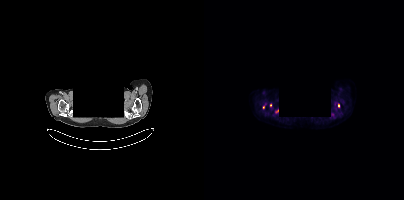
{"modality":"PSMA PET/CT","view":"axial","tracer":"[18F]PSMA-1007","image_size":[404,200],"boxes_on":"pet_panel","coord_format":"x0,y0,x1,y1","lesion_bboxes":[[338,103,339,107]],"small_foci_centers":[[276,110],[270,105],[263,107]],"redaction":"face masked with black rectangle"}